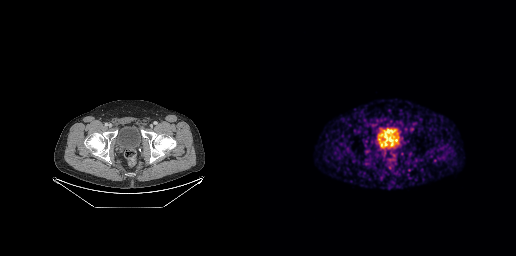
Coordinates are pixels of the whole 516×256 image, on the PET (right) panel. PSMA-avid tumor lesion bounding box (x1, y1, x2, y2): x1=394 y1=137 x2=397 y2=141. Small PSMA-avid focus (2 to 4 PET voxels across) near (center x, center y): (367, 151). Paired axial CT (left) and PSMA PET (right), [68Ga]Ga-PSMA-11 tracer. Acquired on GE Discovery 690.